- Left: CT. Right: PSMA PET, same axial level, 68Ga-PSMA tracer
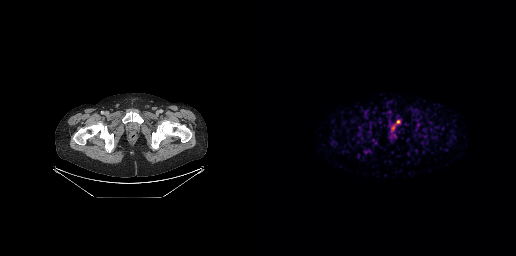
Findings: Coordinates are pixels of the whole 516×256 image, on the PET (right) panel. PSMA-avid tumor lesion bounding box (x0,y0,x1,y1): [396,120,400,123].